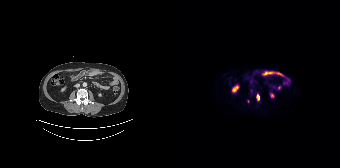
{"modality":"PSMA PET/CT","view":"axial","tracer":"[18F]PSMA-1007","image_size":[340,168],"boxes_on":"pet_panel","coord_format":"x0,y0,x1,y1","partial":true,"lesion_bboxes":[[256,94,259,100]]}